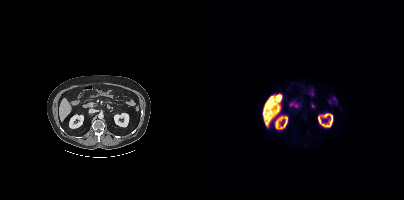
No tumor lesions annotated on this slice. Left: CT. Right: PSMA PET, same axial level, 18F-PSMA tracer. Acquired on Siemens Biograph mCT Flow 20.